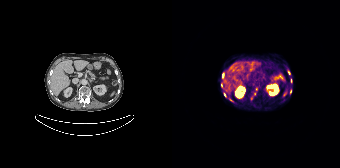
modality: PSMA PET/CT | tracer: 68Ga-PSMA | view: axial
Coordinates are pixels of the whole 340×168 image, on the PET (right) panel. (showing 6 of 11 foci) PSMA-avid tumor lesion bounding boxes (x0,y0,x1,y1): [228,97,233,102]; [221,83,223,87]. Small PSMA-avid foci (2 to 4 PET voxels across) near (center x, center y): (256, 88); (225, 94); (288, 72); (254, 93).